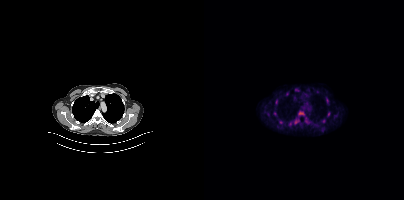
modality: PSMA PET/CT | tracer: [18F]PSMA-1007 | view: axial
Coordinates are pixels of the whole 404×200 image, on the PET (right) panel. (showing 5 of 9 foci) PSMA-avid tumor lesion bounding boxes (x0,y0,x1,y1): [326,98,328,103], [327,112,330,116]. Small PSMA-avid foci (2 to 4 PET voxels across) near (center x, center y): (323, 120), (280, 122), (275, 113).